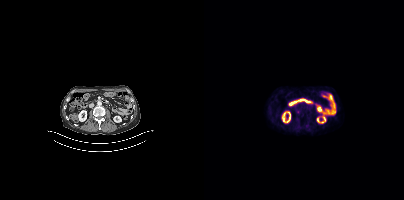
Technique: Left: CT. Right: PSMA PET, same axial level, 18F-PSMA tracer. slice 182 of 389.
Findings: Coordinates are pixels of the whole 404×200 image, on the PET (right) panel. Small PSMA-avid focus (2 to 4 PET voxels across) near (center x, center y): (298, 111).